Two-panel axial: CT | PSMA PET, 18F-PSMA tracer. PET matrix 200×200, 4.1 mm in-plane voxel size.
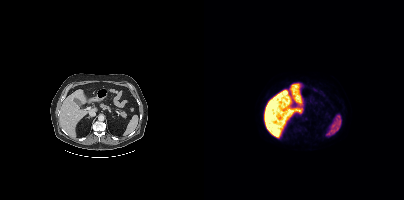
No PSMA-avid tumor lesions on this slice.